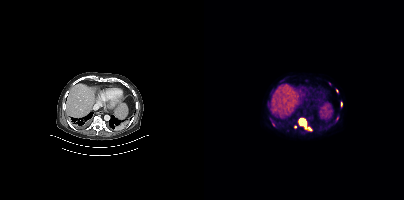
Coordinates are pixels of the whole 404×200 image, on the PET (right) panel. (showing 4 of 5 foci) PSMA-avid tumor lesion bounding boxes (x0, y0)-(x1, y1): (298, 117)-(312, 131) / (341, 102)-(342, 106). Small PSMA-avid foci (2 to 4 PET voxels across) near (center x, center y): (295, 126) / (337, 90).